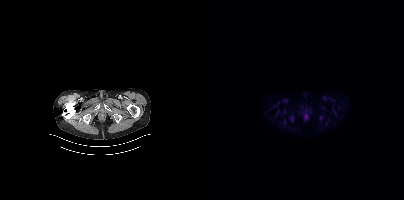
{"image_size":[404,200],"boxes_on":"pet_panel","coord_format":"x0,y0,x1,y1","psma_avid_lesions":false,"modality":"PSMA PET/CT","view":"axial","tracer":"18F"}